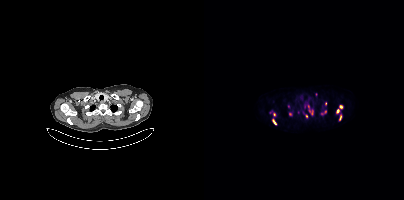
Paired axial CT (left) and PSMA PET (right), 18F-PSMA tracer. Acquired on Siemens Biograph mCT Flow 20. Slice position z = 440 mm. PET matrix 200×200, 4.1 mm in-plane voxel size. Coordinates are pixels of the whole 404×200 image, on the PET (right) panel. (showing 10 of 12 foci) PSMA-avid tumor lesion bounding boxes (x0,y0,x1,y1): [309,110,313,115]; [339,115,341,120]; [322,111,326,114]; [273,119,276,124]. Small PSMA-avid foci (2 to 4 PET voxels across) near (center x, center y): (290, 113); (274, 114); (306, 115); (337, 111); (325, 103); (340, 106).